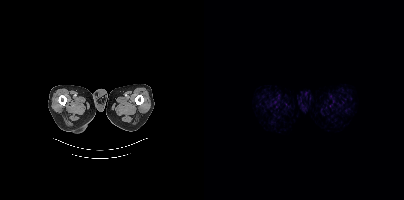
- Paired axial CT (left) and PSMA PET (right), [18F]PSMA-1007 tracer
- acquired on Siemens Biograph mCT Flow 20
- PET matrix 200×200, 4.1 mm in-plane voxel size
Findings: This slice has no annotated PSMA-avid lesion.